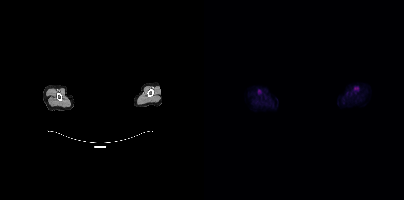
No tumor lesions annotated on this slice.
modality: PSMA PET/CT | tracer: 18F | view: axial | deidentification: rectangular block over head set to black